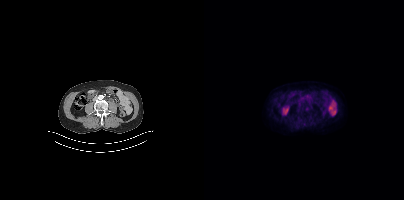
Findings: Coordinates are pixels of the whole 404×200 image, on the PET (right) panel. Small PSMA-avid focus (2 to 4 PET voxels across) near (center x, center y): (307, 108).
Technique: Two-panel axial: CT | PSMA PET, 18F tracer. slice 170 of 425.